modality: PSMA PET/CT | tracer: 68Ga-PSMA | view: axial | PET matrix: 256×256
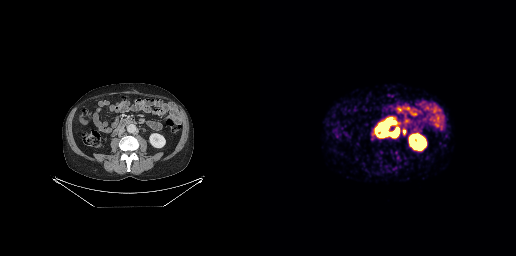
Coordinates are pixels of the whole 516×256 image, on the PET (right) panel. PSMA-avid tumor lesion bounding box (x0,y0,x1,y1): [377,123,399,137].